Left: CT. Right: PSMA PET, same axial level, 68Ga-PSMA tracer. PET matrix 256×256, 2.7 mm in-plane voxel size.
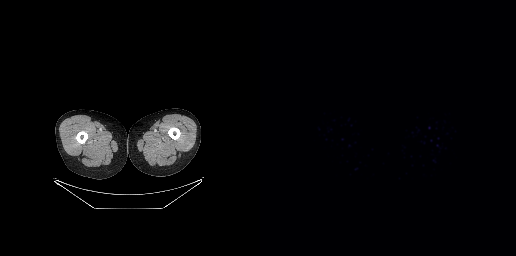
Negative for PSMA-avid disease on this slice.